Technique: Two-panel axial: CT | PSMA PET, 18F-PSMA tracer. slice position z = -480 mm.
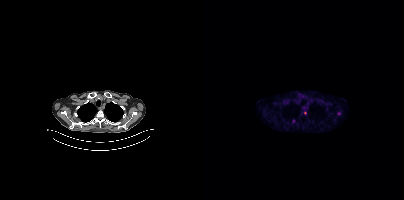
Findings: Coordinates are pixels of the whole 404×200 image, on the PET (right) panel. (showing 3 of 4 foci) PSMA-avid tumor lesion bounding box (x0, y0)-(x1, y1): (292, 119)-(295, 123). Small PSMA-avid foci (2 to 4 PET voxels across) near (center x, center y): (305, 113) / (339, 113).